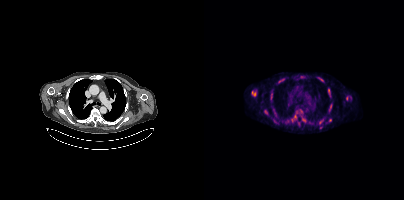
modality: PSMA PET/CT | tracer: [18F]PSMA-1007 | view: axial | PET matrix: 200×200
Coordinates are pixels of the whole 404×200 image, on the PET (right) panel. (showing 11 of 15 foci) PSMA-avid tumor lesion bounding boxes (x0, y0)-(x1, y1): (264, 110)-(268, 114) | (270, 94)-(272, 99) | (318, 77)-(323, 81) | (329, 104)-(331, 110) | (320, 119)-(323, 123). Small PSMA-avid foci (2 to 4 PET voxels across) near (center x, center y): (330, 120) | (328, 90) | (346, 98) | (254, 94) | (295, 116) | (304, 120).